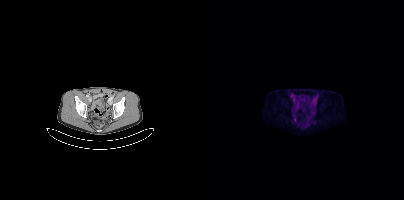
Paired axial CT (left) and PSMA PET (right), [18F]PSMA-1007 tracer. PET matrix 200×200, 4.1 mm in-plane voxel size. Coordinates are pixels of the whole 404×200 image, on the PET (right) panel. Small PSMA-avid focus (2 to 4 PET voxels across) near (center x, center y): (295, 120).